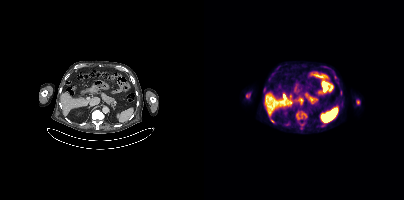
Coordinates are pixels of the whole 404×200 image, on the PET (right) panel. (showing 4 of 5 foci) PSMA-avid tumor lesion bounding boxes (x0, y0)-(x1, y1): (297, 112)-(302, 117) / (246, 94)-(250, 97) / (356, 100)-(359, 104). Small PSMA-avid focus (2 to 4 PET voxels across) near (center x, center y): (340, 92). Left: CT. Right: PSMA PET, same axial level, [18F]PSMA-1007 tracer. PET matrix 200×200, 4.1 mm in-plane voxel size.